modality: PSMA PET/CT | tracer: [18F]PSMA-1007 | view: axial | PET matrix: 200×200
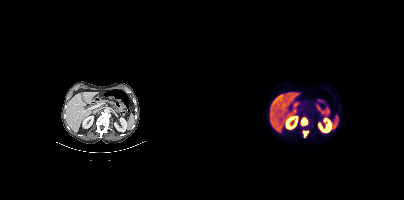
Coordinates are pixels of the whole 404×200 image, on the PET (right) panel. PSMA-avid tumor lesion bounding boxes (x0, y0)-(x1, y1): (301, 118)-(307, 125); (303, 131)-(308, 135).